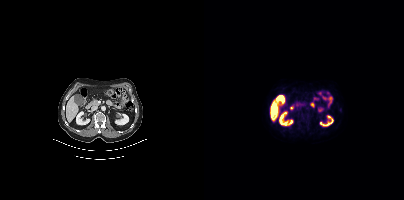
Negative for PSMA-avid disease on this slice.